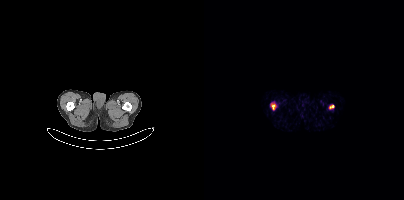
Findings: Coordinates are pixels of the whole 404×200 image, on the PET (right) panel. PSMA-avid tumor lesion bounding box (x0,y0,x1,y1): [272,104,274,109]. Small PSMA-avid focus (2 to 4 PET voxels across) near (center x, center y): (331, 106).
Technique: Two-panel axial: CT | PSMA PET, 68Ga tracer. slice position z = -1191 mm.